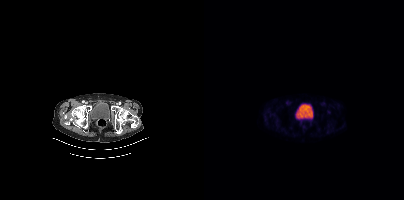
{"image_size":[404,200],"boxes_on":"pet_panel","coord_format":"x0,y0,x1,y1","psma_avid_lesions":false,"modality":"PSMA PET/CT","view":"axial","tracer":"68Ga"}